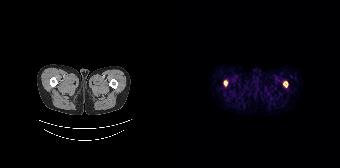
- Left: CT. Right: PSMA PET, same axial level, 68Ga tracer
- slice position z = -880 mm
Findings: Coordinates are pixels of the whole 340×168 image, on the PET (right) panel. PSMA-avid tumor lesion bounding boxes (x0,y0,x1,y1): [283,81,288,87], [223,80,227,86].